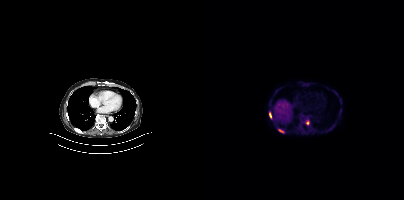
{"modality":"PSMA PET/CT","view":"axial","tracer":"18F-PSMA","image_size":[404,200],"boxes_on":"pet_panel","coord_format":"x0,y0,x1,y1","lesion_bboxes":[[278,129,284,133],[306,120,309,125],[269,113,271,117]]}